modality: PSMA PET/CT | tracer: 18F-PSMA | view: axial
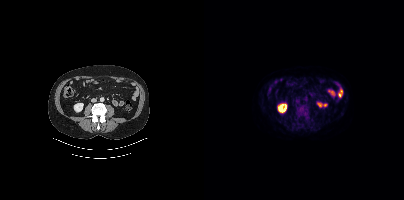
Coordinates are pixels of the whole 404×200 image, on the PET (right) panel. PSMA-avid tumor lesion bounding boxes (x0, y0)-(x1, y1): (296, 105)-(306, 117) | (306, 115)-(309, 120).